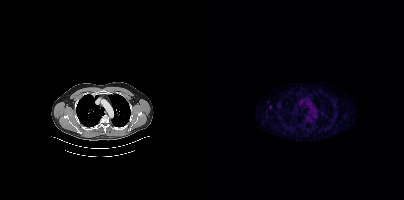
Negative for PSMA-avid disease on this slice.